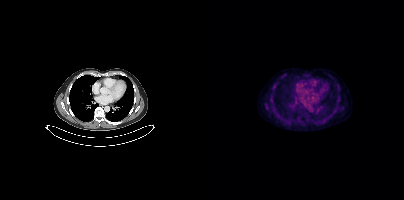
Negative for PSMA-avid disease on this slice.